Technique: Left: CT. Right: PSMA PET, same axial level, 18F-PSMA tracer. acquired on Siemens Biograph mCT Flow 20. slice 283 of 387.
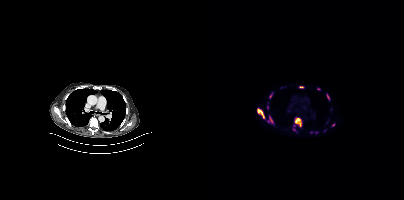
Findings: Coordinates are pixels of the whole 404×200 image, on the PET (right) panel. (showing 10 of 13 foci) PSMA-avid tumor lesion bounding boxes (x1, y1, x2, y2): x1=295 y1=118 x2=301 y2=126 / x1=257 y1=108 x2=264 y2=118 / x1=269 y1=117 x2=273 y2=122 / x1=269 y1=93 x2=272 y2=97 / x1=327 y1=94 x2=329 y2=99 / x1=299 y1=86 x2=303 y2=87. Small PSMA-avid foci (2 to 4 PET voxels across) near (center x, center y): (267, 107) / (333, 124) / (294, 129) / (294, 125).